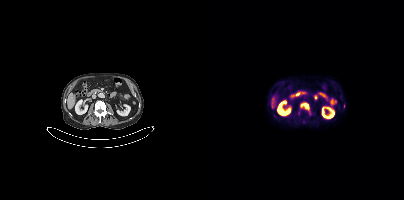
{"modality":"PSMA PET/CT","view":"axial","tracer":"18F-PSMA","image_size":[404,200],"boxes_on":"pet_panel","coord_format":"x0,y0,x1,y1","lesion_bboxes":[[300,102,309,110]]}